Two-panel axial: CT | PSMA PET, [18F]PSMA-1007 tracer. Acquired on Siemens Biograph mCT Flow 20.
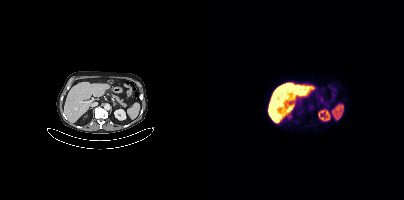
No tumor lesions annotated on this slice.